Technique: Two-panel axial: CT | PSMA PET, [18F]PSMA-1007 tracer. PET matrix 200×200, 4.1 mm in-plane voxel size.
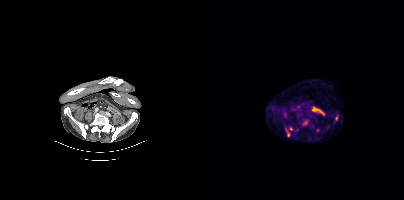
Findings: Coordinates are pixels of the whole 404×200 image, on the PET (right) panel. (showing 6 of 7 foci) PSMA-avid tumor lesion bounding boxes (x0, y0)-(x1, y1): (303, 121)-(308, 125) / (285, 128)-(289, 136). Small PSMA-avid foci (2 to 4 PET voxels across) near (center x, center y): (335, 118) / (291, 128) / (327, 127) / (317, 130).